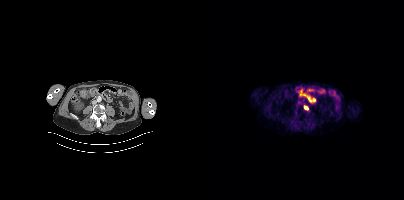
Coordinates are pixels of the whole 404×200 image, on the PET (right) panel. PSMA-avid tumor lesion bounding box (x0,y0,x1,y1): [304,106,308,109].